Technique: Left: CT. Right: PSMA PET, same axial level, 18F-PSMA tracer. PET matrix 200×200, 4.1 mm in-plane voxel size.
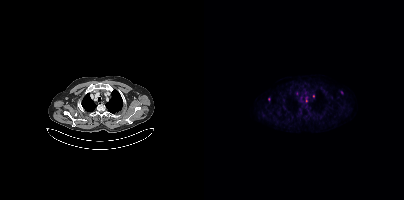
Findings: Coordinates are pixels of the whole 404×200 image, on the PET (right) panel. Small PSMA-avid foci (2 to 4 PET voxels across) near (center x, center y): (341, 92); (269, 99); (313, 95).